Paired axial CT (left) and PSMA PET (right), 68Ga tracer. PET matrix 168×168, 4.1 mm in-plane voxel size.
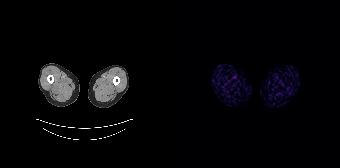
No PSMA-avid tumor lesions on this slice.